Technique: Left: CT. Right: PSMA PET, same axial level, [18F]PSMA-1007 tracer. PET matrix 256×256, 2.7 mm in-plane voxel size.
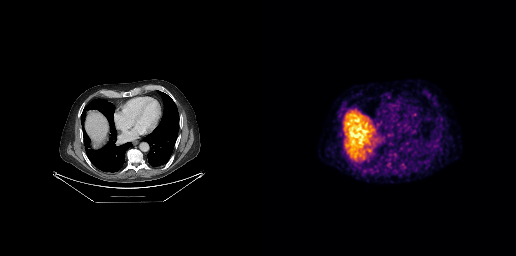
Findings: Negative for PSMA-avid disease on this slice.